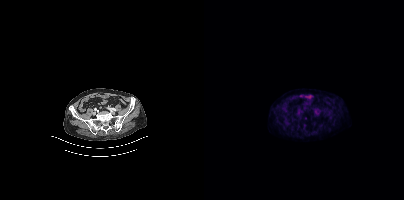
{"image_size":[404,200],"boxes_on":"pet_panel","coord_format":"x0,y0,x1,y1","partial":true,"lesion_bboxes":[],"modality":"PSMA PET/CT","view":"axial","tracer":"[18F]PSMA-1007"}